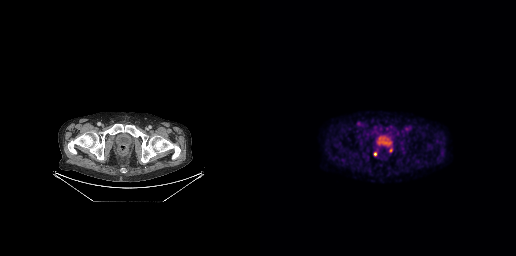
Only PSMA-avid lesion pieces thinner than 2 PET voxels on this slice (not listed).